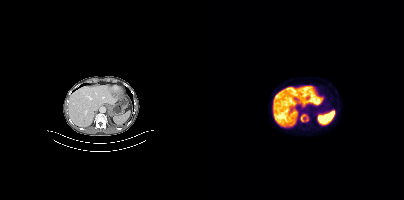
{"modality":"PSMA PET/CT","view":"axial","tracer":"[18F]PSMA-1007","image_size":[404,200],"boxes_on":"pet_panel","coord_format":"x0,y0,x1,y1","lesion_bboxes":[[300,114,308,122]]}